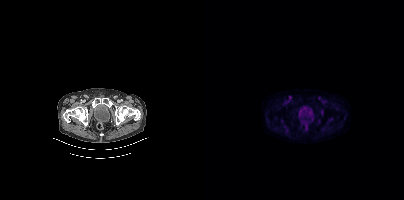
{"modality":"PSMA PET/CT","view":"axial","tracer":"[18F]PSMA-1007","image_size":[404,200],"boxes_on":"pet_panel","coord_format":"x0,y0,x1,y1","psma_avid_lesions":false}